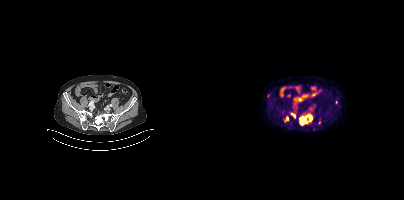
{"modality":"PSMA PET/CT","view":"axial","tracer":"18F","image_size":[404,200],"boxes_on":"pet_panel","coord_format":"x0,y0,x1,y1","lesion_bboxes":[[299,115,313,124],[291,113,295,118],[284,116,288,121]],"small_foci_centers":[[268,95],[336,102],[319,122]]}